- Paired axial CT (left) and PSMA PET (right), [18F]PSMA-1007 tracer
- slice position z = -900 mm
- PET matrix 200×200, 4.1 mm in-plane voxel size
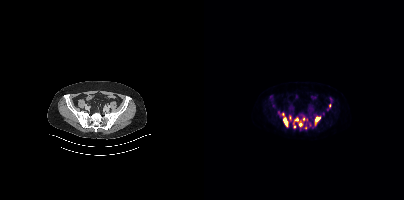
Findings: Coordinates are pixels of the whole 404×200 image, on the PET (right) panel. (showing 8 of 10 foci) PSMA-avid tumor lesion bounding boxes (x1, y1, x2, y2): x1=283 y1=117 x2=288 y2=126 | x1=315 y1=117 x2=320 y2=122 | x1=299 y1=121 x2=302 y2=126 | x1=294 y1=118 x2=298 y2=121. Small PSMA-avid foci (2 to 4 PET voxels across) near (center x, center y): (303, 119) | (282, 114) | (294, 126) | (305, 127).